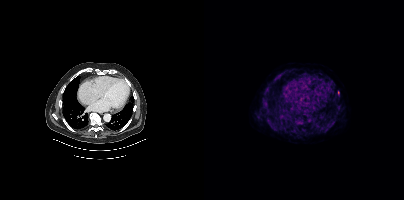
modality: PSMA PET/CT | tracer: 18F-PSMA | view: axial
Only PSMA-avid lesion pieces thinner than 2 PET voxels on this slice (not listed).